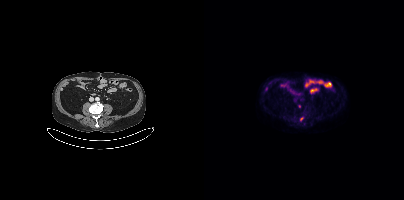
Left: CT. Right: PSMA PET, same axial level, 18F tracer. PET matrix 200×200, 4.1 mm in-plane voxel size. Coordinates are pixels of the whole 404×200 image, on the PET (right) panel. Small PSMA-avid focus (2 to 4 PET voxels across) near (center x, center y): (301, 118).